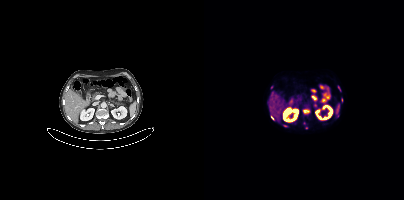
{"image_size":[404,200],"boxes_on":"pet_panel","coord_format":"x0,y0,x1,y1","partial":true,"lesion_bboxes":[[303,110,309,113]],"small_foci_centers":[[272,117],[271,87],[285,125],[306,127]],"modality":"PSMA PET/CT","view":"axial","tracer":"18F"}